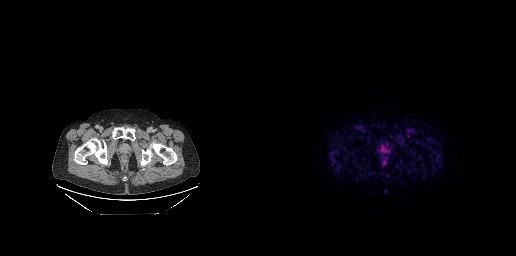
{"image_size":[516,256],"boxes_on":"pet_panel","coord_format":"x0,y0,x1,y1","psma_avid_lesions":false,"modality":"PSMA PET/CT","view":"axial","tracer":"18F-PSMA"}